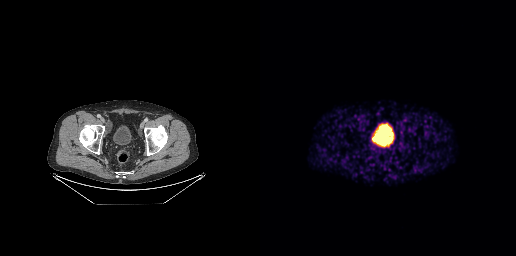
- Two-panel axial: CT | PSMA PET, [68Ga]Ga-PSMA-11 tracer
- slice 56 of 263
- PET matrix 256×256, 2.7 mm in-plane voxel size
Findings: No tumor lesions annotated on this slice.